- Left: CT. Right: PSMA PET, same axial level, [18F]PSMA-1007 tracer
- slice position z = -999 mm
- face de-identified by blanking a block of the head
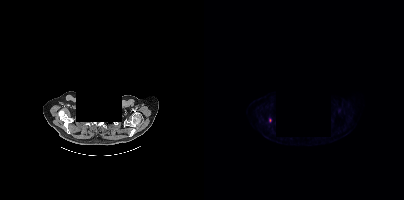
Findings: Coordinates are pixels of the whole 404×200 image, on the PET (right) panel. Small PSMA-avid focus (2 to 4 PET voxels across) near (center x, center y): (270, 120).